Two-panel axial: CT | PSMA PET, [18F]PSMA-1007 tracer. PET matrix 200×200, 4.1 mm in-plane voxel size.
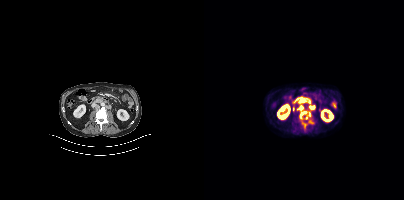
Coordinates are pixels of the whole 404×200 image, on the PET (right) panel. PSMA-avid tumor lesion bounding boxes (partial; 1 more focus not listed):
| # | x0 | y0 | x1 | y1 |
|---|---|---|---|---|
| 1 | 300 | 111 | 307 | 118 |
| 2 | 300 | 99 | 305 | 102 |
| 3 | 310 | 106 | 314 | 109 |
| 4 | 306 | 112 | 310 | 119 |
Small PSMA-avid focus (2 to 4 PET voxels across) near (center x, center y): (301, 107).